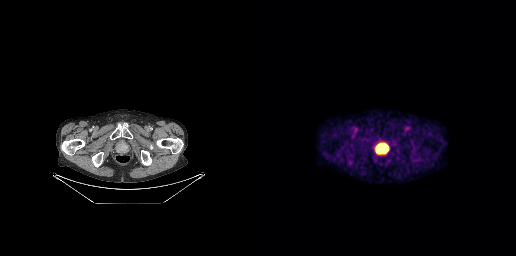
Coordinates are pixels of the whole 516×256 image, on the PET (right) panel. PSMA-avid tumor lesion bounding box (x0, y0)-(x1, y1): (376, 143)-(388, 153).
modality: PSMA PET/CT | tracer: 18F | view: axial | PET matrix: 256×256